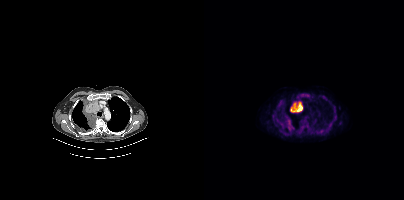
Findings: Coordinates are pixels of the whole 404×200 image, on the PET (right) panel. PSMA-avid tumor lesion bounding boxes (x0, y0)-(x1, y1): (290, 102)-(302, 112); (282, 119)-(292, 129); (297, 93)-(305, 98); (303, 123)-(307, 126). Small PSMA-avid focus (2 to 4 PET voxels across) near (center x, center y): (304, 121).
- Left: CT. Right: PSMA PET, same axial level, 18F-PSMA tracer
- PET matrix 200×200, 4.1 mm in-plane voxel size